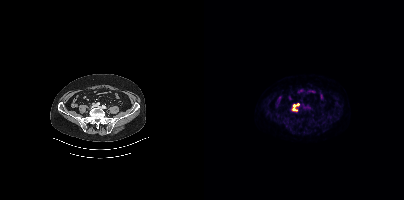
- Left: CT. Right: PSMA PET, same axial level, [18F]PSMA-1007 tracer
- slice 129 of 452
Findings: Coordinates are pixels of the whole 404×200 image, on the PET (right) panel. PSMA-avid tumor lesion bounding box (x0, y0)-(x1, y1): (293, 104)-(298, 110).